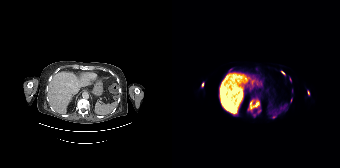
Technique: Two-panel axial: CT | PSMA PET, [18F]PSMA-1007 tracer. acquired on Siemens Biograph 64-4R TruePoint.
Findings: Coordinates are pixels of the whole 340×168 image, on the PET (right) panel. (showing 6 of 7 foci) PSMA-avid tumor lesion bounding boxes (x1, y1, x2, y2): x1=248 y1=99 x2=259 y2=111 | x1=201 y1=82 x2=204 y2=87 | x1=281 y1=71 x2=285 y2=75. Small PSMA-avid foci (2 to 4 PET voxels across) near (center x, center y): (308, 92) | (259, 111) | (290, 79).